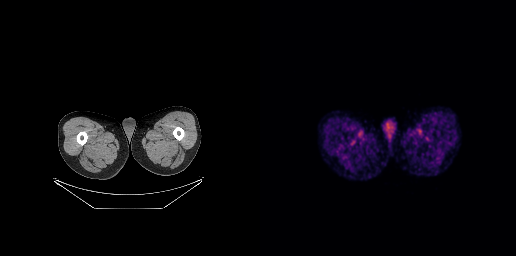
Negative for PSMA-avid disease on this slice. Left: CT. Right: PSMA PET, same axial level, [68Ga]Ga-PSMA-11 tracer. Slice position z = -973 mm. PET matrix 256×256, 2.7 mm in-plane voxel size.